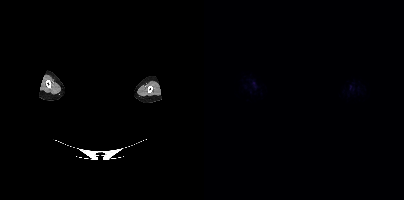
- face de-identified by blanking a block of the head
- Two-panel axial: CT | PSMA PET, 18F-PSMA tracer
- slice 433 of 444
Findings: No tumor lesions annotated on this slice.